modality: PSMA PET/CT | tracer: [68Ga]Ga-PSMA-11 | view: axial | PET matrix: 256×256
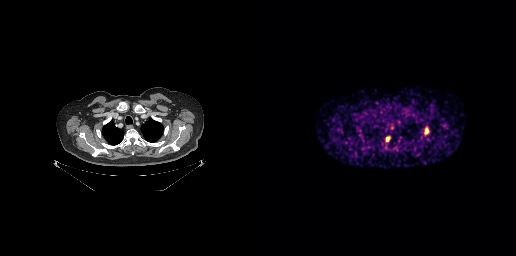
Coordinates are pixels of the whole 516×256 image, on the PET (right) panel. PSMA-avid tumor lesion bounding box (x0, y0)-(x1, y1): (424, 128)-(428, 134). Small PSMA-avid focus (2 to 4 PET voxels across) near (center x, center y): (387, 139).